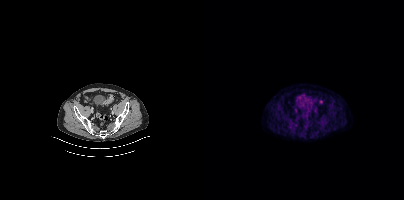
{"image_size":[404,200],"boxes_on":"pet_panel","coord_format":"x0,y0,x1,y1","lesion_bboxes":[],"small_foci_centers":[[320,101]],"modality":"PSMA PET/CT","view":"axial","tracer":"18F"}